Two-panel axial: CT | PSMA PET, 68Ga tracer. Slice position z = -581 mm.
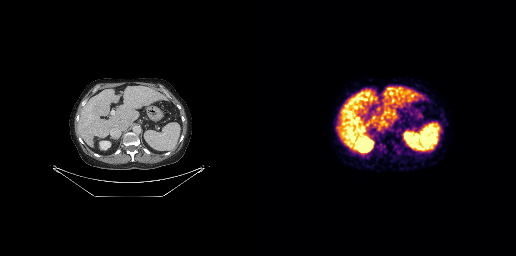
Negative for PSMA-avid disease on this slice.